Technique: Left: CT. Right: PSMA PET, same axial level, 18F tracer.
Note: Face de-identified by blanking a block of the head.
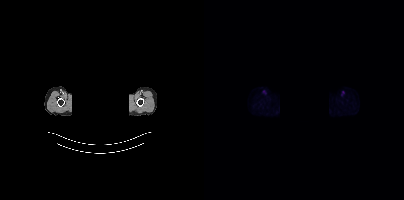
Findings: Negative for PSMA-avid disease on this slice.